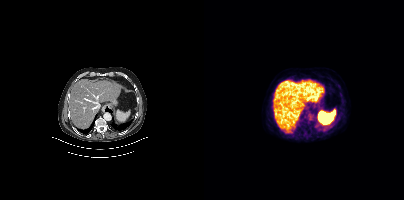
Paired axial CT (left) and PSMA PET (right), [18F]PSMA-1007 tracer. No tumor lesions annotated on this slice.